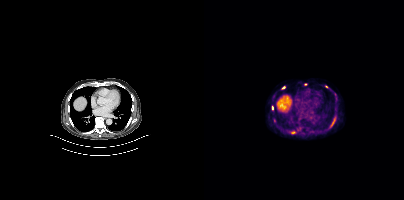
Coordinates are pixels of the whole 404×200 image, on the PET (right) panel. (showing 6 of 7 foci) Small PSMA-avid foci (2 to 4 PET voxels across) near (center x, center y): (272, 107) / (293, 132) / (326, 86) / (283, 87) / (332, 123) / (305, 84). Two-panel axial: CT | PSMA PET, 18F tracer. Slice position z = -562 mm. PET matrix 200×200, 4.1 mm in-plane voxel size.